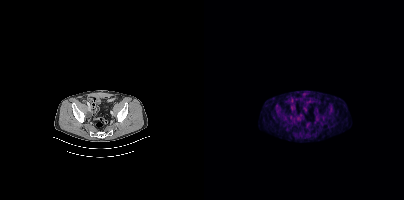
Two-panel axial: CT | PSMA PET, [18F]PSMA-1007 tracer. Slice position z = -490 mm. Coordinates are pixels of the whole 404×200 image, on the PET (right) panel. Small PSMA-avid focus (2 to 4 PET voxels across) near (center x, center y): (290, 117).